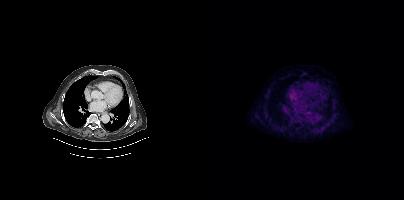
Negative for PSMA-avid disease on this slice. Left: CT. Right: PSMA PET, same axial level, [18F]PSMA-1007 tracer. Slice 287 of 425.